Paired axial CT (left) and PSMA PET (right), 18F tracer. Slice 293 of 429. PET matrix 200×200, 4.1 mm in-plane voxel size.
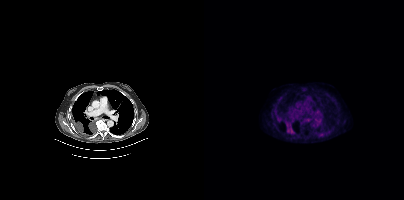
Coordinates are pixels of the whole 404×200 image, on the PET (right) panel. PSMA-avid tumor lesion bounding boxes:
| # | x0 | y0 | x1 | y1 |
|---|---|---|---|---|
| 1 | 286 | 124 | 293 | 134 |